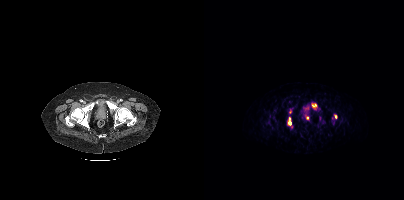
- Paired axial CT (left) and PSMA PET (right), 68Ga-PSMA tracer
- slice position z = 309 mm
- PET matrix 200×200, 4.1 mm in-plane voxel size
Findings: Coordinates are pixels of the whole 404×200 image, on the PET (right) panel. PSMA-avid tumor lesion bounding boxes (x1, y1, x2, y2): x1=311 y1=103 x2=317 y2=108 / x1=288 y1=118 x2=291 y2=125. Small PSMA-avid foci (2 to 4 PET voxels across) near (center x, center y): (335, 116) / (307, 117).